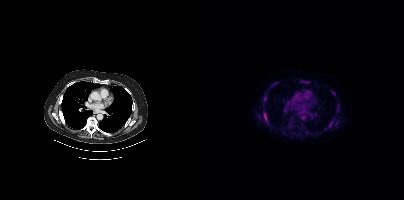
Coordinates are pixels of the whole 404×200 image, on the PET (right) panel. PSMA-avid tumor lesion bounding box (x0,y0,x1,y1): [265,114,266,118]. Two-panel axial: CT | PSMA PET, 18F-PSMA tracer. Slice position z = -398 mm. PET matrix 200×200, 4.1 mm in-plane voxel size.